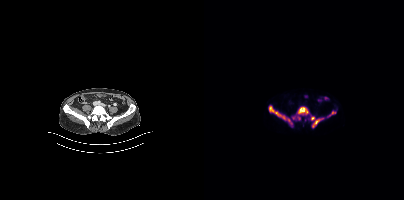
{"modality":"PSMA PET/CT","view":"axial","tracer":"18F-PSMA","image_size":[404,200],"boxes_on":"pet_panel","coord_format":"x0,y0,x1,y1","lesion_bboxes":[[269,106,292,124],[297,106,309,115],[311,116,322,127],[330,111,335,115]],"small_foci_centers":[[298,117],[293,117]]}